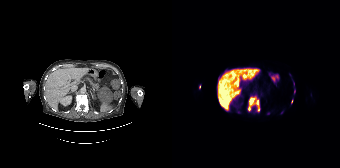
Coordinates are pixels of the whole 340×168 image, on the PET (right) panel. PSMA-avid tumor lesion bounding box (x0, y0)-(x1, y1): (247, 95)-(260, 112). Small PSMA-avid foci (2 to 4 PET voxels across) near (center x, center y): (294, 91); (199, 86); (291, 101). Left: CT. Right: PSMA PET, same axial level, [18F]PSMA-1007 tracer. Acquired on Siemens Biograph 64-4R TruePoint. Slice position z = -1070 mm.